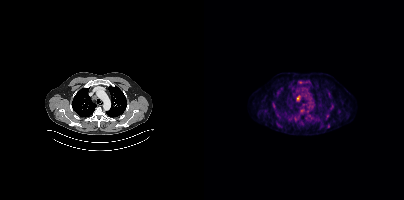
Technique: Two-panel axial: CT | PSMA PET, 18F-PSMA tracer. slice 349 of 454.
Findings: Coordinates are pixels of the whole 404×200 image, on the PET (right) panel. (showing 6 of 7 foci) Small PSMA-avid foci (2 to 4 PET voxels across) near (center x, center y): (302, 110) | (297, 97) | (307, 110) | (300, 82) | (295, 119) | (327, 124).